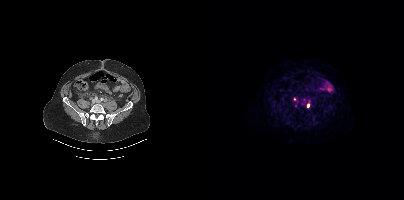
{"image_size":[404,200],"boxes_on":"pet_panel","coord_format":"x0,y0,x1,y1","lesion_bboxes":[],"small_foci_centers":[[308,105],[294,99]],"modality":"PSMA PET/CT","view":"axial","tracer":"18F-PSMA"}